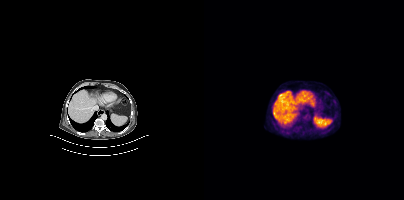
{"modality":"PSMA PET/CT","view":"axial","tracer":"18F-PSMA","image_size":[404,200],"boxes_on":"pet_panel","coord_format":"x0,y0,x1,y1","psma_avid_lesions":false}